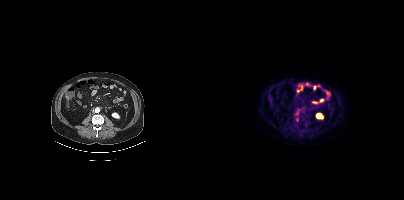
Coordinates are pixels of the whole 404×200 image, on the PET (right) panel. Small PSMA-avid foci (2 to 4 PET voxels across) near (center x, center y): (297, 113) (297, 119).